Paired axial CT (left) and PSMA PET (right), 18F tracer.
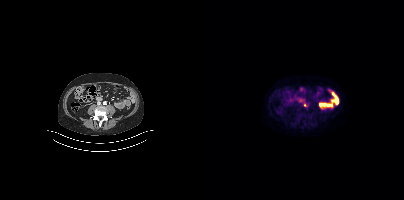
Coordinates are pixels of the whole 404×200 image, on the PET (right) panel. Small PSMA-avid focus (2 to 4 PET voxels across) near (center x, center y): (304, 105).